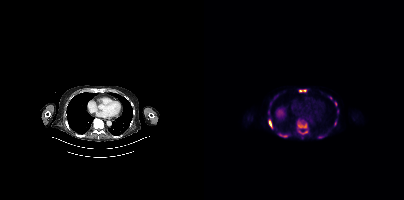
Coordinates are pixels of the whole 404×200 image, on the PET (right) panel. PSMA-avid tumor lesion bounding boxes (x0, y0)-(x1, y1): (297, 124)-(307, 134) | (278, 133)-(288, 137) | (269, 120)-(272, 127) | (299, 90)-(306, 91) | (318, 135)-(322, 138) | (334, 101)-(337, 106) | (334, 121)-(336, 125). Small PSMA-avid foci (2 to 4 PET voxels across) near (center x, center y): (330, 97) | (337, 111) | (268, 112).